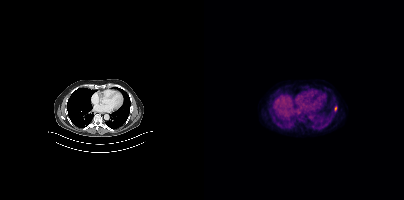
Coordinates are pixels of the whole 404×200 image, on the PET (right) panel. PSMA-avid tumor lesion bounding box (x0, y0)-(x1, y1): (334, 106)-(337, 111).